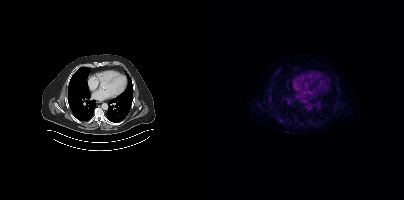
Technique: Left: CT. Right: PSMA PET, same axial level, 18F-PSMA tracer. PET matrix 200×200, 4.1 mm in-plane voxel size.
Findings: Coordinates are pixels of the whole 404×200 image, on the PET (right) panel. PSMA-avid tumor lesion bounding box (x0,y0,x1,y1): [279,119,283,123]. Small PSMA-avid focus (2 to 4 PET voxels across) near (center x, center y): (270, 99).